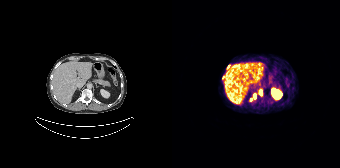
Findings: Coordinates are pixels of the whole 340×168 image, on the PET (right) panel. PSMA-avid tumor lesion bounding boxes (x0,y0,x1,y1): [259,90,262,95], [253,93,256,98]. Small PSMA-avid foci (2 to 4 PET voxels across) near (center x, center y): (228, 66), (251, 99), (223, 77).
- Two-panel axial: CT | PSMA PET, 68Ga tracer